Paired axial CT (left) and PSMA PET (right), 18F-PSMA tracer. PET matrix 200×200, 4.1 mm in-plane voxel size.
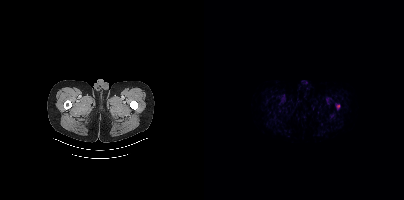
Coordinates are pixels of the whole 404×200 image, on the PET (right) panel. Small PSMA-avid focus (2 to 4 PET voxels across) near (center x, center y): (337, 106).